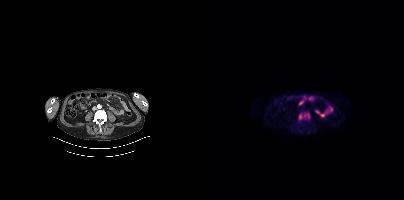
modality: PSMA PET/CT | tracer: [18F]PSMA-1007 | view: axial
Coordinates are pixels of the whole 404×200 image, on the PET (right) panel. PSMA-avid tumor lesion bounding box (x0,y0,x1,y1): [298,111,310,120].